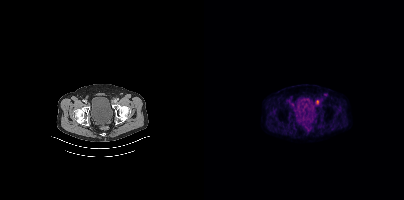
Coordinates are pixels of the whole 404×200 image, on the PET (right) panel. PSMA-avid tumor lesion bounding box (x0,y0,x1,y1): [316,100,318,104].